- Paired axial CT (left) and PSMA PET (right), 18F-PSMA tracer
- PET matrix 200×200, 4.1 mm in-plane voxel size
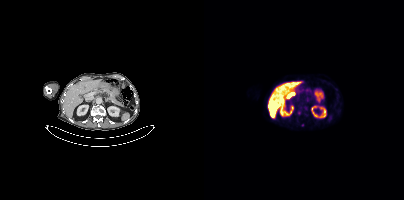
Findings: Coordinates are pixels of the whole 404×200 image, on the PET (right) panel. PSMA-avid tumor lesion bounding box (x1, y1, x2, y2): x1=297 y1=110 x2=300 y2=114. Small PSMA-avid focus (2 to 4 PET voxels across) near (center x, center y): (302, 125).